modality: PSMA PET/CT | tracer: 18F | view: axial | PET matrix: 256×256
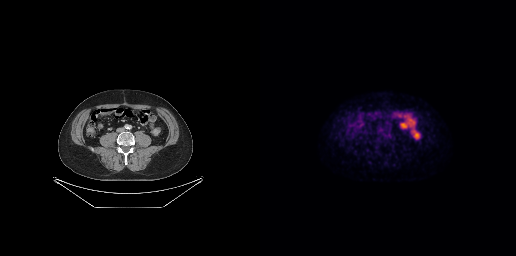
No tumor lesions annotated on this slice.